The head region is masked for de-identification. Paired axial CT (left) and PSMA PET (right), 18F-PSMA tracer. Acquired on Siemens Biograph mCT Flow 20.
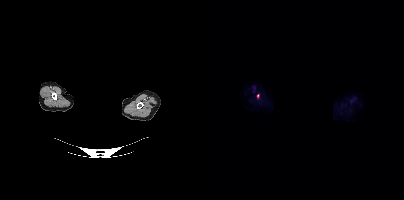
Coordinates are pixels of the whole 404×200 image, on the PET (right) panel. PSMA-avid tumor lesion bounding box (x0,y0,x1,y1): [257,94,259,98].